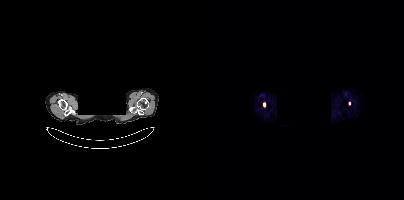
{"modality":"PSMA PET/CT","view":"axial","tracer":"18F","image_size":[404,200],"boxes_on":"pet_panel","coord_format":"x0,y0,x1,y1","deidentification":"face masked with black rectangle","lesion_bboxes":[],"small_foci_centers":[[264,104],[349,103]]}